modality: PSMA PET/CT | tracer: [18F]PSMA-1007 | view: axial | PET matrix: 200×200
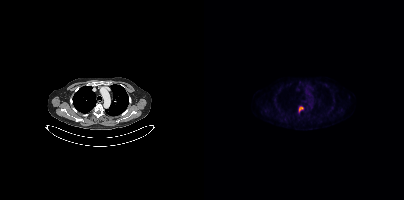
Coordinates are pixels of the whole 404×200 image, on the PET (right) panel. (showing 1 of 2 foci) PSMA-avid tumor lesion bounding box (x0,y0,x1,y1): [299,106,303,111].